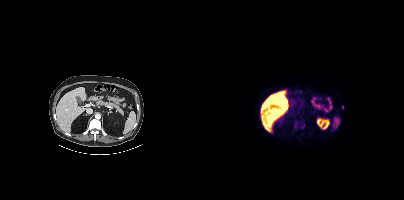
Coordinates are pixels of the whole 404×200 image, on the PET (right) panel. Small PSMA-avid focus (2 to 4 PET voxels across) near (center x, center y): (342, 107). Paired axial CT (left) and PSMA PET (right), 18F-PSMA tracer. Slice 299 of 508. PET matrix 200×200, 4.1 mm in-plane voxel size.